- Paired axial CT (left) and PSMA PET (right), [18F]PSMA-1007 tracer
- slice 17 of 165
- PET matrix 168×168, 4.1 mm in-plane voxel size
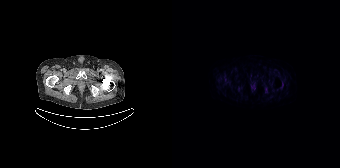
Findings: No PSMA-avid tumor lesions on this slice.